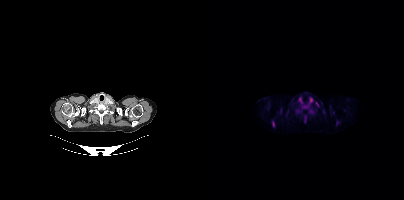
Coordinates are pixels of the whole 404×200 image, on the PET (right) panel. PSMA-avid tumor lesion bounding box (x1, y1, x2, y2): x1=272 y1=121 x2=274 y2=127. Small PSMA-avid focus (2 to 4 PET voxels across) near (center x, center y): (337, 122). Left: CT. Right: PSMA PET, same axial level, [18F]PSMA-1007 tracer. Acquired on Siemens Biograph mCT Flow 20.